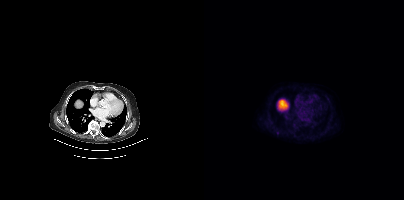
Coordinates are pixels of the whole 404×200 image, on the PET (right) panel. Small PSMA-avid focus (2 to 4 PET voxels across) near (center x, center y): (277, 132). Paired axial CT (left) and PSMA PET (right), [18F]PSMA-1007 tracer. Acquired on Siemens Biograph mCT Flow 20. Slice position z = -560 mm. PET matrix 200×200, 4.1 mm in-plane voxel size.